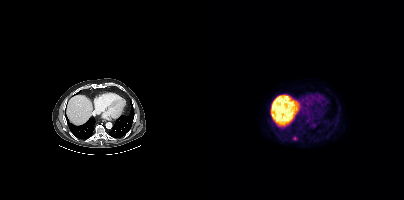
Left: CT. Right: PSMA PET, same axial level, [18F]PSMA-1007 tracer. Acquired on Siemens Biograph mCT Flow 20. Slice position z = -586 mm. PET matrix 200×200, 4.1 mm in-plane voxel size.
Coordinates are pixels of the whole 404×200 image, on the PET (right) panel. PSMA-avid tumor lesion bounding boxes:
| # | x0 | y0 | x1 | y1 |
|---|---|---|---|---|
| 1 | 293 | 136 | 297 | 140 |